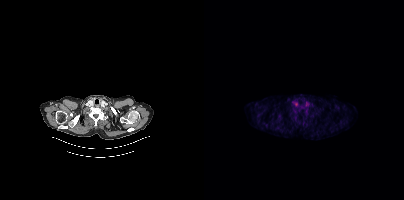
modality: PSMA PET/CT | tracer: 18F-PSMA | view: axial | PET matrix: 200×200
No PSMA-avid tumor lesions on this slice.